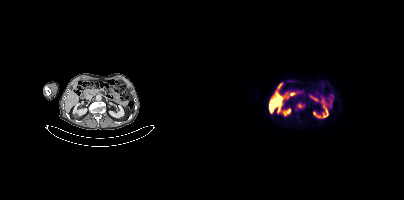
{"modality":"PSMA PET/CT","view":"axial","tracer":"[18F]PSMA-1007","image_size":[404,200],"boxes_on":"pet_panel","coord_format":"x0,y0,x1,y1","lesion_bboxes":[],"small_foci_centers":[[299,105]]}